Technique: Paired axial CT (left) and PSMA PET (right), 18F tracer. PET matrix 200×200, 4.1 mm in-plane voxel size.
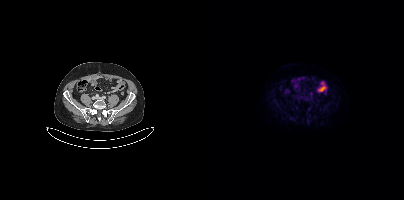
Findings: No PSMA-avid tumor lesions on this slice.